modality: PSMA PET/CT | tracer: 68Ga-PSMA | view: axial
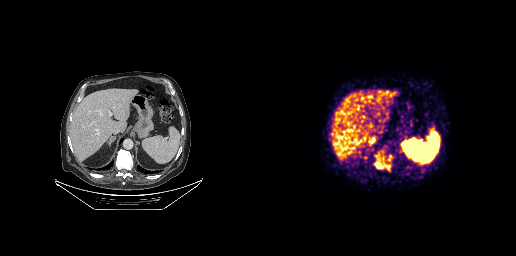
Coordinates are pixels of the whole 516×256 image, on the PET (right) panel. PSMA-avid tumor lesion bounding boxes (x0,y0,x1,y1): [374,154,390,170] [388,155,391,160].